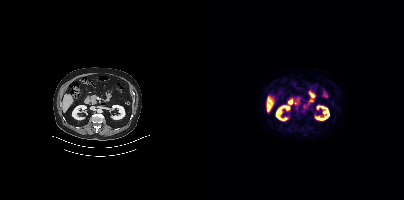
Two-panel axial: CT | PSMA PET, 18F tracer. Slice position z = -570 mm. PET matrix 200×200, 4.1 mm in-plane voxel size. This slice has no annotated PSMA-avid lesion.